Paired axial CT (left) and PSMA PET (right), 68Ga-PSMA tracer. Slice position z = 914 mm. PET matrix 200×200, 4.1 mm in-plane voxel size.
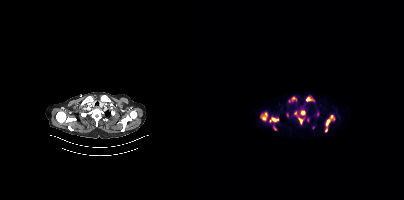
Coordinates are pixels of the whole 404×200 image, on the PET (right) panel. (showing 10 of 13 foci) PSMA-avid tumor lesion bounding boxes (x0,y0,x1,y1): [325,115,334,131] [261,113,267,120] [270,117,278,121] [306,97,314,101] [289,97,296,101] [301,110,305,115] [298,117,303,123] [294,111,299,115] [315,112,318,116] [273,126,276,130].